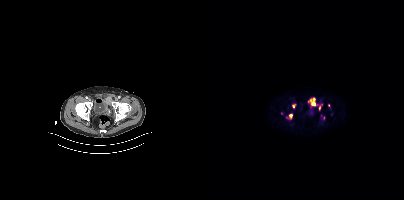
Left: CT. Right: PSMA PET, same axial level, 18F-PSMA tracer. Slice position z = -872 mm. Coordinates are pixels of the whole 404×200 image, on the PET (right) panel. (showing 4 of 6 foci) PSMA-avid tumor lesion bounding boxes (x0,y0,x1,y1): [310,98,315,105]; [289,114,292,119]. Small PSMA-avid foci (2 to 4 PET voxels across) near (center x, center y): (293, 106); (320, 107).